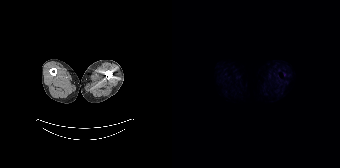
Findings: No tumor lesions annotated on this slice.
Technique: Paired axial CT (left) and PSMA PET (right), 18F tracer. acquired on Siemens Biograph 64-4R TruePoint.